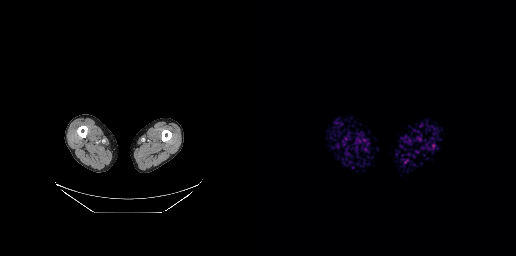
{"image_size":[516,256],"boxes_on":"pet_panel","coord_format":"x0,y0,x1,y1","psma_avid_lesions":false,"modality":"PSMA PET/CT","view":"axial","tracer":"[68Ga]Ga-PSMA-11"}